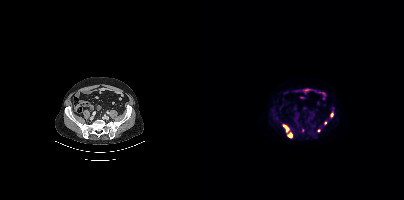
Technique: Left: CT. Right: PSMA PET, same axial level, [18F]PSMA-1007 tracer. slice 121 of 417. PET matrix 200×200, 4.1 mm in-plane voxel size.
Findings: Coordinates are pixels of the whole 404×200 image, on the PET (right) panel. (showing 4 of 5 foci) PSMA-avid tumor lesion bounding boxes (x0, y0)-(x1, y1): (283, 124)-(292, 138) / (330, 112)-(333, 117). Small PSMA-avid foci (2 to 4 PET voxels across) near (center x, center y): (325, 123) / (319, 130).